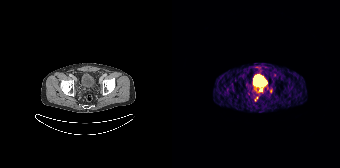
- Two-panel axial: CT | PSMA PET, 68Ga-PSMA tracer
- slice position z = -1214 mm
Findings: Coordinates are pixels of the whole 340×168 image, on the PET (right) panel. (showing 2 of 3 foci) PSMA-avid tumor lesion bounding box (x1, y1, x2, y2): x1=254 y1=96 x2=258 y2=101. Small PSMA-avid focus (2 to 4 PET voxels across) near (center x, center y): (270, 91).